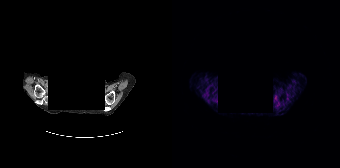
Findings: Negative for PSMA-avid disease on this slice.
Technique: Two-panel axial: CT | PSMA PET, 68Ga-PSMA tracer. acquired on Siemens Biograph 64-4R TruePoint. PET matrix 168×168, 4.1 mm in-plane voxel size.
Note: De-identified by setting a box covering the face to black before release.